Privacy masking over the head, with the pixels inside a rectangle set to black.
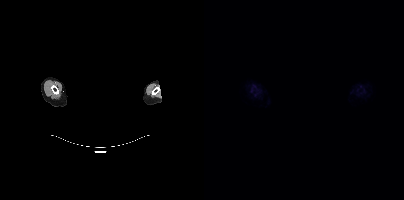
Negative for PSMA-avid disease on this slice.